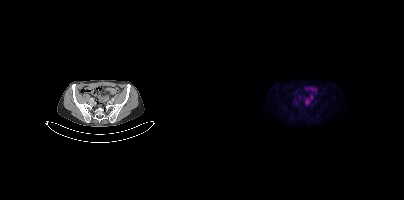
Findings: Negative for PSMA-avid disease on this slice.
- Left: CT. Right: PSMA PET, same axial level, [18F]PSMA-1007 tracer
- slice position z = -408 mm
- PET matrix 200×200, 4.1 mm in-plane voxel size